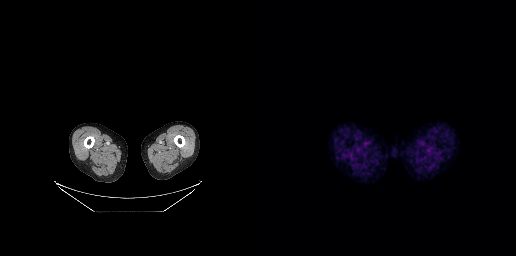
Findings: Negative for PSMA-avid disease on this slice.
Technique: Left: CT. Right: PSMA PET, same axial level, 68Ga tracer.